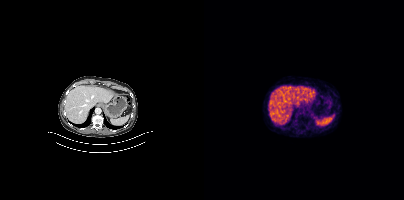
No tumor lesions annotated on this slice.